- Paired axial CT (left) and PSMA PET (right), 18F tracer
- slice 52 of 401
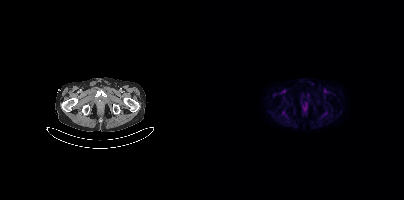
Findings: This slice has no annotated PSMA-avid lesion.